Left: CT. Right: PSMA PET, same axial level, 18F-PSMA tracer.
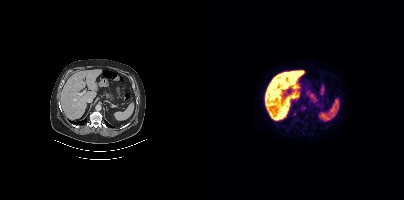
Only PSMA-avid lesion pieces thinner than 2 PET voxels on this slice (not listed).